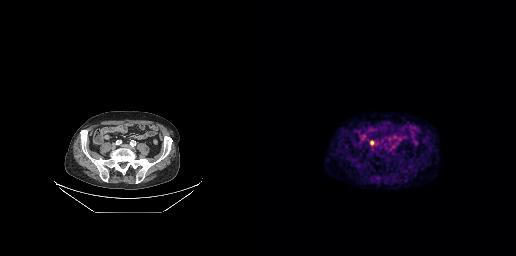
{"modality":"PSMA PET/CT","view":"axial","tracer":"68Ga","image_size":[516,256],"boxes_on":"pet_panel","coord_format":"x0,y0,x1,y1","lesion_bboxes":[[370,140,374,145]]}